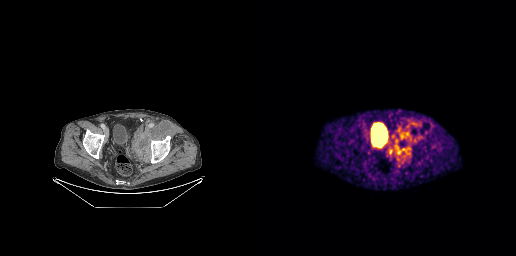
- Two-panel axial: CT | PSMA PET, 68Ga-PSMA tracer
- PET matrix 256×256, 2.7 mm in-plane voxel size
Findings: Coordinates are pixels of the whole 516×256 image, on the PET (right) panel. PSMA-avid tumor lesion bounding boxes (x0, y0)-(x1, y1): (394, 144)-(409, 160); (402, 136)-(407, 139).